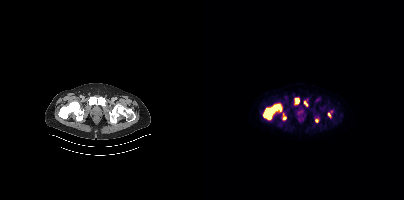
Coordinates are pixels of the whole 404×200 image, on the PET (right) panel. PSMA-avid tumor lesion bounding boxes (x1, y1, x2, y2): x1=263 y1=104 x2=281 y2=119 | x1=283 y1=113 x2=286 y2=119 | x1=295 y1=98 x2=298 y2=103 | x1=304 y1=101 x2=307 y2=106. Small PSMA-avid foci (2 to 4 PET voxels across) near (center x, center y): (329, 114) | (316, 120).